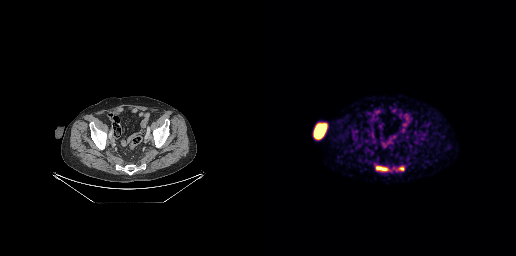
Findings: Coordinates are pixels of the whole 516×256 image, on the PET (right) panel. PSMA-avid tumor lesion bounding boxes (x1, y1, x2, y2): x1=376 y1=166 x2=388 y2=171 | x1=399 y1=166 x2=404 y2=170.
- Two-panel axial: CT | PSMA PET, 18F-PSMA tracer
- slice position z = -773 mm